modality: PSMA PET/CT | tracer: 18F | view: axial | PET matrix: 200×200
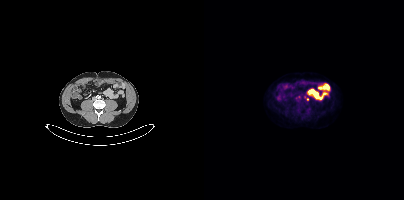
Coordinates are pixels of the whole 404×200 image, on the PET (right) panel. Small PSMA-avid focus (2 to 4 PET voxels across) near (center x, center y): (307, 99).